- Paired axial CT (left) and PSMA PET (right), 18F tracer
- acquired on Siemens Biograph mCT Flow 20
- slice position z = -1362 mm
- PET matrix 200×200, 4.1 mm in-plane voxel size
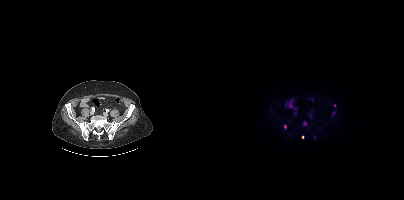
Findings: Coordinates are pixels of the whole 404×200 image, on the PET (right) panel. (showing 1 of 2 foci) Small PSMA-avid focus (2 to 4 PET voxels across) near (center x, center y): (302, 137).